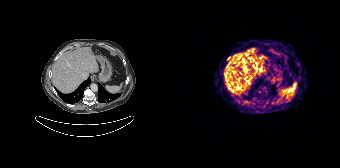
- Paired axial CT (left) and PSMA PET (right), 68Ga tracer
- acquired on Siemens Biograph 64-4R TruePoint
- slice position z = -910 mm
Findings: Coordinates are pixels of the whole 340×168 image, on the PET (right) panel. PSMA-avid tumor lesion bounding box (x0,y0,x1,y1): [227,56,230,60].